modality: PSMA PET/CT | tracer: 18F-PSMA | view: axial | PET matrix: 256×256
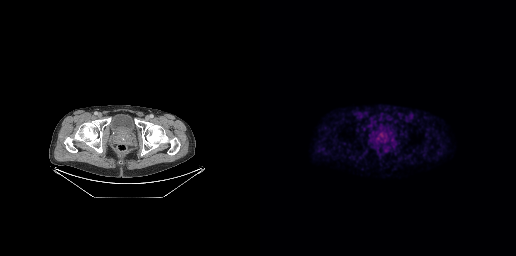
Coordinates are pixels of the whole 516×256 image, on the PET (right) panel. PSMA-avid tumor lesion bounding box (x0, y0)-(x1, y1): (376, 132)-(387, 142).